modality: PSMA PET/CT | tracer: 68Ga | view: axial | PET matrix: 200×200
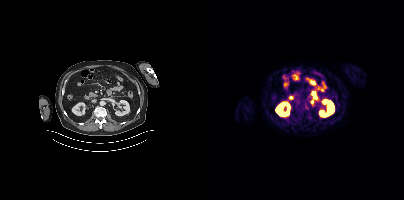
No PSMA-avid tumor lesions on this slice.